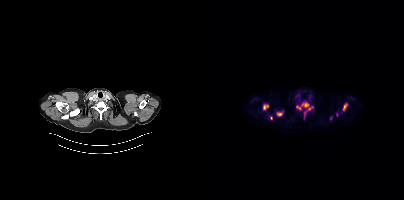
Coordinates are pixels of the whole 404×200 image, on the PET (right) panel. PSMA-avid tumor lesion bounding boxes (x0, y0)-(x1, y1): (263, 105)-(268, 109) | (277, 113)-(281, 115) | (343, 104)-(346, 109). Small PSMA-avid foci (2 to 4 PET voxels across) near (center x, center y): (297, 107) | (310, 108) | (271, 118).